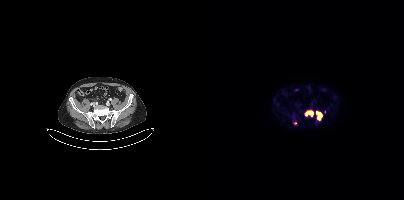
Findings: Coordinates are pixels of the whole 404×200 image, on the PET (right) panel. (showing 2 of 4 foci) PSMA-avid tumor lesion bounding boxes (x1, y1, x2, y2): x1=316 y1=112 x2=321 y2=120 / x1=305 y1=111 x2=313 y2=116.
- Two-panel axial: CT | PSMA PET, 18F tracer